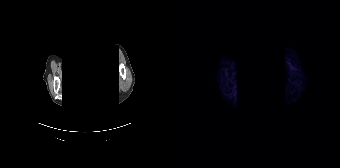
Any black rectangle over the head is a privacy mask, not anatomy. Left: CT. Right: PSMA PET, same axial level, 68Ga-PSMA tracer. Acquired on Siemens Biograph 64-4R TruePoint. No tumor lesions annotated on this slice.